Left: CT. Right: PSMA PET, same axial level, 18F tracer. PET matrix 200×200, 4.1 mm in-plane voxel size.
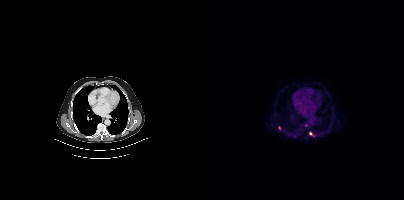
Coordinates are pixels of the whole 404×200 image, on the PET (right) panel. (showing 2 of 3 foci) Small PSMA-avid foci (2 to 4 PET voxels across) near (center x, center y): (310, 133) / (279, 128).